- Paired axial CT (left) and PSMA PET (right), 18F tracer
- acquired on Siemens Biograph 64-4R TruePoint
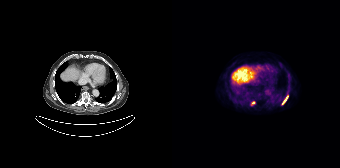
Findings: Coordinates are pixels of the whole 340×168 image, on the PET (right) panel. PSMA-avid tumor lesion bounding box (x0,y0,x1,y1): [281,95,288,104]. Small PSMA-avid focus (2 to 4 PET voxels across) near (center x, center y): (253, 102).